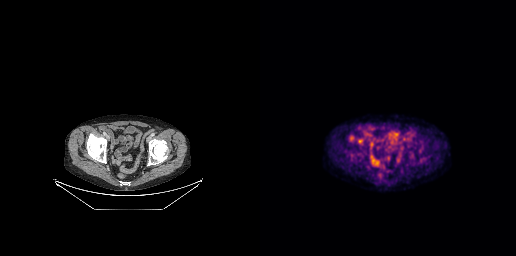
Coordinates are pixels of the whole 516×256 image, on the PET (right) panel. PSMA-avid tumor lesion bounding boxes (x0,y0,x1,y1): [358,139,362,143], [350,136,353,140].